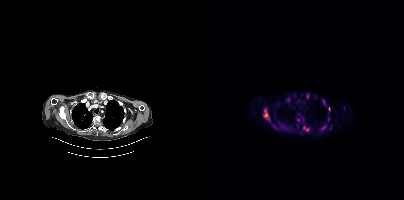
Coordinates are pixels of the whole 404×200 image, on the PET (right) panel. PSMA-avid tumor lesion bounding boxes:
| # | x0 | y0 | x1 | y1 |
|---|---|---|---|---|
| 1 | 263 | 109 | 270 | 121 |
| 2 | 303 | 125 | 309 | 131 |
| 3 | 320 | 125 | 326 | 130 |
| 4 | 286 | 98 | 289 | 102 |
| 5 | 322 | 99 | 325 | 103 |
| 6 | 307 | 94 | 309 | 98 |
| 7 | 328 | 117 | 329 | 121 |
Small PSMA-avid foci (2 to 4 PET voxels across) near (center x, center y): (298, 119); (329, 108); (330, 128).
Left: CT. Right: PSMA PET, same axial level, 18F tracer. PET matrix 200×200, 4.1 mm in-plane voxel size.